Paired axial CT (left) and PSMA PET (right), [18F]PSMA-1007 tracer. PET matrix 200×200, 4.1 mm in-plane voxel size.
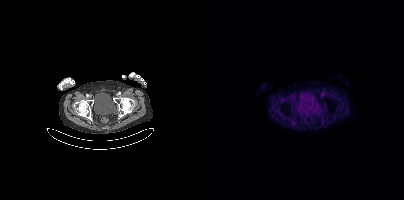
No PSMA-avid tumor lesions on this slice.